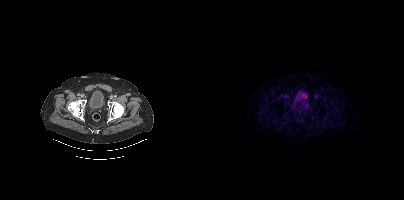
{"image_size":[404,200],"boxes_on":"pet_panel","coord_format":"x0,y0,x1,y1","psma_avid_lesions":false,"modality":"PSMA PET/CT","view":"axial","tracer":"18F-PSMA"}